- Two-panel axial: CT | PSMA PET, [18F]PSMA-1007 tracer
- acquired on Siemens Biograph mCT Flow 20
- PET matrix 200×200, 4.1 mm in-plane voxel size
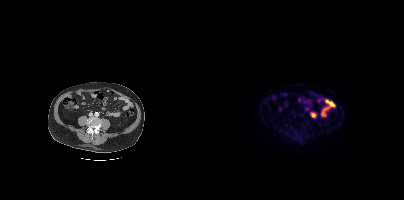
Findings: Negative for PSMA-avid disease on this slice.